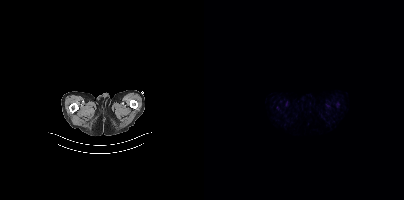
Two-panel axial: CT | PSMA PET, 18F-PSMA tracer. Negative for PSMA-avid disease on this slice.